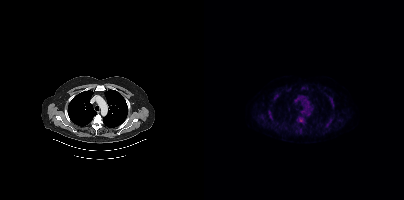
Findings: Coordinates are pixels of the whole 404×200 image, on the PET (right) panel. (showing 9 of 10 foci) PSMA-avid tumor lesion bounding boxes (x0,y0,x1,y1): [298,116,305,124]; [274,94,279,99]; [268,110,272,116]; [298,129,302,134]; [328,96,332,102]; [326,120,331,125]; [273,122,277,125]. Small PSMA-avid foci (2 to 4 PET voxels across) near (center x, center y): (332, 117); (261, 118).
Technique: Left: CT. Right: PSMA PET, same axial level, 18F-PSMA tracer. acquired on Siemens Biograph mCT Flow 20. slice position z = -847 mm. PET matrix 200×200, 4.1 mm in-plane voxel size.